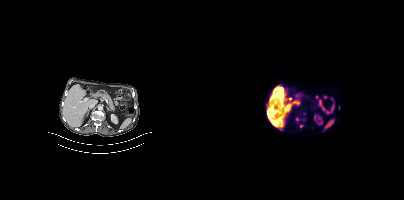
Findings: Coordinates are pixels of the whole 404×200 image, on the PET (right) panel. (showing 1 of 2 foci) Small PSMA-avid focus (2 to 4 PET voxels across) near (center x, center y): (300, 125).
Technique: Paired axial CT (left) and PSMA PET (right), 18F-PSMA tracer.